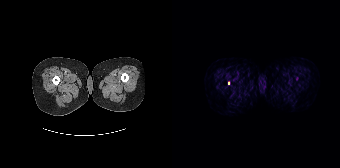
Coordinates are pixels of the whole 340×168 image, on the PET (right) panel. Small PSMA-avid foci (2 to 4 PET voxels across) near (center x, center y): (228, 83); (296, 78). Paired axial CT (left) and PSMA PET (right), 68Ga-PSMA tracer. Slice position z = -1618 mm.